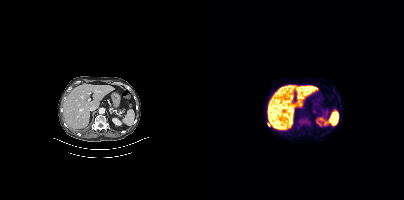
Findings: Coordinates are pixels of the whole 404×200 image, on the PET (right) panel. PSMA-avid tumor lesion bounding box (x1, y1, x2, y2): x1=301 y1=118 x2=308 y2=124. Small PSMA-avid focus (2 to 4 PET voxels across) near (center x, center y): (268, 124).
- Left: CT. Right: PSMA PET, same axial level, [18F]PSMA-1007 tracer
- slice 228 of 452
- PET matrix 200×200, 4.1 mm in-plane voxel size